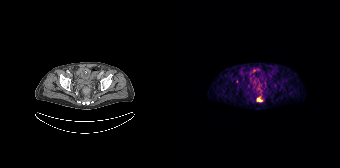
Technique: Two-panel axial: CT | PSMA PET, 68Ga tracer. PET matrix 168×168, 4.1 mm in-plane voxel size.
Findings: Coordinates are pixels of the whole 340×168 image, on the PET (right) panel. (showing 1 of 2 foci) PSMA-avid tumor lesion bounding box (x0, y0)-(x1, y1): (257, 97)-(262, 101).